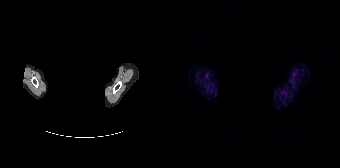
Two-panel axial: CT | PSMA PET, 68Ga-PSMA tracer. Slice position z = -1004 mm. Any black rectangle over the head is a privacy mask, not anatomy. No PSMA-avid tumor lesions on this slice.